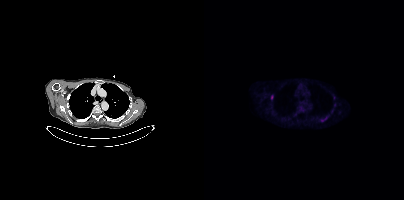
{"modality":"PSMA PET/CT","view":"axial","tracer":"18F","image_size":[404,200],"boxes_on":"pet_panel","coord_format":"x0,y0,x1,y1","lesion_bboxes":[[320,116,328,121],[271,95,273,99]]}